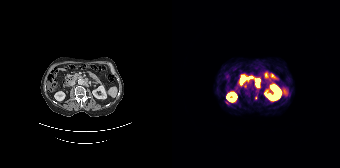
{"modality":"PSMA PET/CT","view":"axial","tracer":"68Ga-PSMA","image_size":[340,168],"boxes_on":"pet_panel","coord_format":"x0,y0,x1,y1","lesion_bboxes":[[255,79,260,88]],"small_foci_centers":[[227,103],[245,86],[255,97]]}